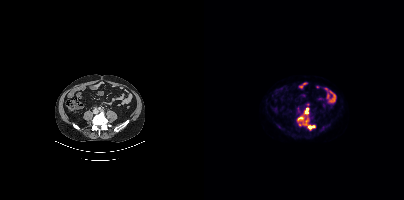
Coordinates are pixels of the whole 404×200 image, on the PET (right) panel. PSMA-avid tumor lesion bounding boxes (x1, y1, x2, y2): x1=303 y1=119 x2=315 y2=129 | x1=304 y1=107 x2=308 y2=114 | x1=297 y1=116 x2=303 y2=121. Small PSMA-avid focus (2 to 4 PET voxels across) near (center x, center y): (299, 124).